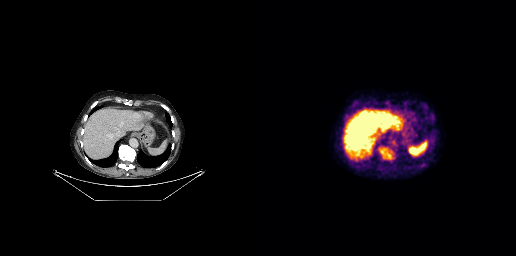
modality: PSMA PET/CT | tracer: 18F | view: axial
Coordinates are pixels of the whole 516×256 image, on the PET (right) panel. PSMA-avid tumor lesion bounding box (x1, y1, x2, y2): x1=387 y1=153 x2=390 y2=158. Small PSMA-avid focus (2 to 4 PET voxels across) near (center x, center y): (382, 152).